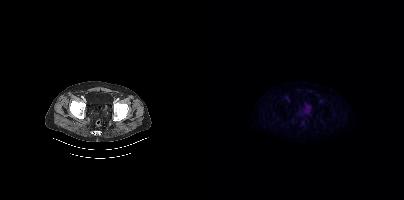
Negative for PSMA-avid disease on this slice.
modality: PSMA PET/CT | tracer: [18F]PSMA-1007 | view: axial | PET matrix: 200×200